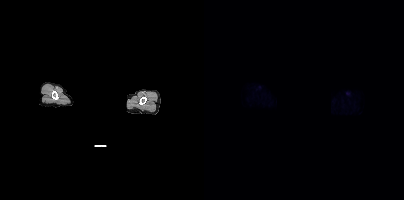
A rectangular block over the head has been blanked out for de-identification. Two-panel axial: CT | PSMA PET, [18F]PSMA-1007 tracer. Slice position z = 424 mm. No PSMA-avid tumor lesions on this slice.